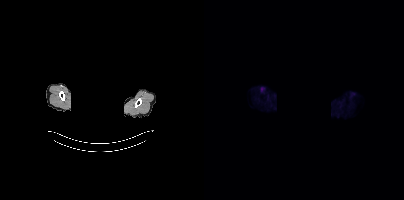
{"modality":"PSMA PET/CT","view":"axial","tracer":"[18F]PSMA-1007","image_size":[404,200],"boxes_on":"pet_panel","coord_format":"x0,y0,x1,y1","psma_avid_lesions":false,"de-identification":"facial region redacted"}